Two-panel axial: CT | PSMA PET, 18F-PSMA tracer. Acquired on Siemens Biograph mCT Flow 20. PET matrix 200×200, 4.1 mm in-plane voxel size.
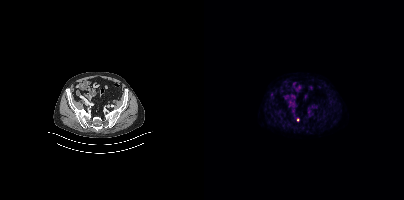
Coordinates are pixels of the whole 404×200 image, on the PET (right) panel. Small PSMA-avid focus (2 to 4 PET voxels across) near (center x, center y): (297, 119).